modality: PSMA PET/CT | tracer: 18F-PSMA | view: axial | PET matrix: 200×200
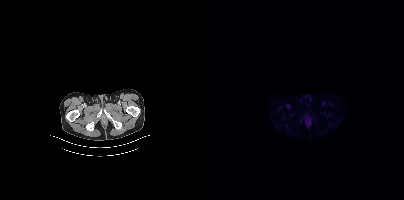
No PSMA-avid tumor lesions on this slice.